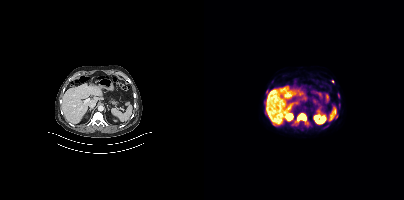
Left: CT. Right: PSMA PET, same axial level, [18F]PSMA-1007 tracer. Acquired on Siemens Biograph mCT Flow 20. Coordinates are pixels of the whole 404×200 image, on the PET (right) panel. (showing 5 of 7 foci) PSMA-avid tumor lesion bounding box (x0,y0,x1,y1): [297,113,306,122]. Small PSMA-avid foci (2 to 4 PET voxels across) near (center x, center y): (267, 91) (336, 115) (338, 95) (332, 81).